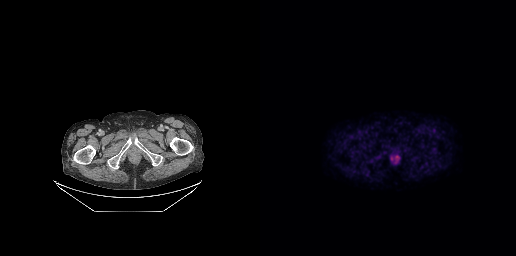
Two-panel axial: CT | PSMA PET, [18F]PSMA-1007 tracer. PET matrix 256×256, 2.7 mm in-plane voxel size. No PSMA-avid tumor lesions on this slice.